modality: PSMA PET/CT | tracer: [68Ga]Ga-PSMA-11 | view: axial
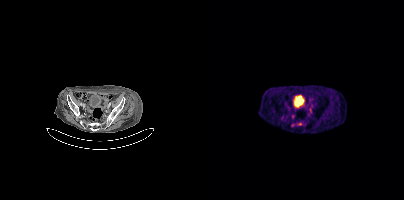
Coordinates are pixels of the whole 404×200 image, on the PET (right) panel. (showing 3 of 5 foci) Small PSMA-avid foci (2 to 4 PET voxels across) near (center x, center y): (310, 110); (292, 116); (292, 124).